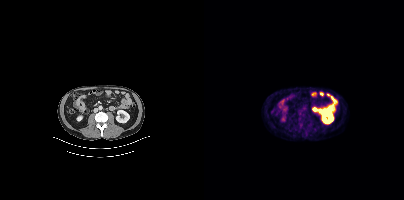
Coordinates are pixels of the whole 404×200 image, on the PET (right) panel. PSMA-avid tumor lesion bounding box (x0,y0,x1,y1): [298,113,309,123].